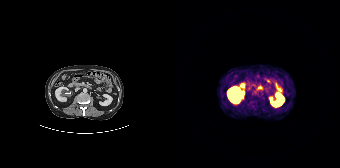
No tumor lesions annotated on this slice.